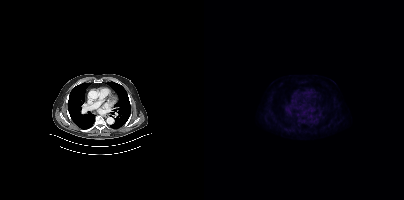
No PSMA-avid tumor lesions on this slice.